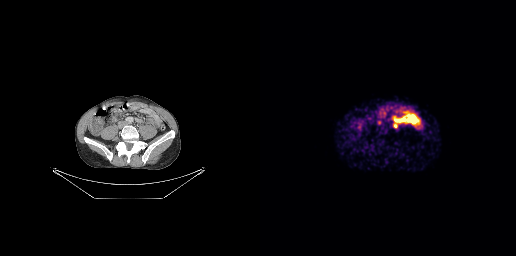
- Left: CT. Right: PSMA PET, same axial level, [68Ga]Ga-PSMA-11 tracer
- acquired on GE Discovery 690
- slice 106 of 263
- PET matrix 256×256, 2.7 mm in-plane voxel size
Findings: Coordinates are pixels of the whole 516×256 image, on the PET (right) panel. PSMA-avid tumor lesion bounding box (x1, y1, x2, y2): x1=393 y1=124 x2=398 y2=128.